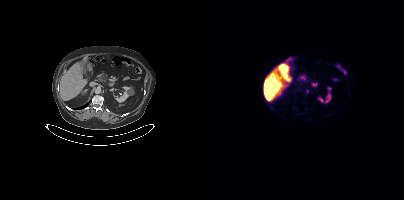
Technique: Left: CT. Right: PSMA PET, same axial level, 18F tracer. acquired on Siemens Biograph mCT Flow 20.
Findings: Coordinates are pixels of the whole 404×200 image, on the PET (right) panel. PSMA-avid tumor lesion bounding box (x1, y1, x2, y2): x1=306 y1=89 x2=308 y2=93.